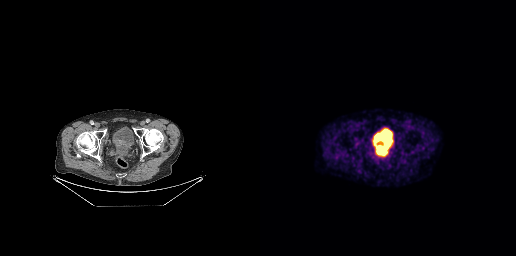
Findings: This slice has no annotated PSMA-avid lesion.
Technique: Paired axial CT (left) and PSMA PET (right), 18F-PSMA tracer. acquired on GE Discovery 690. slice position z = -781 mm. PET matrix 256×256, 2.7 mm in-plane voxel size.